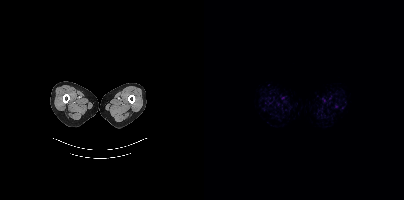
- Two-panel axial: CT | PSMA PET, 18F-PSMA tracer
- acquired on Siemens Biograph mCT Flow 20
- slice position z = -1638 mm
- PET matrix 200×200, 4.1 mm in-plane voxel size
Findings: No tumor lesions annotated on this slice.